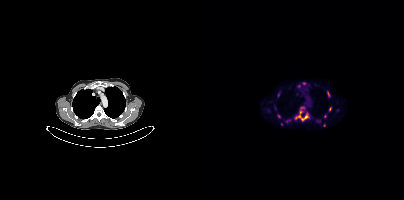
Technique: Two-panel axial: CT | PSMA PET, 18F tracer. slice position z = -1010 mm. PET matrix 200×200, 4.1 mm in-plane voxel size.
Findings: Coordinates are pixels of the whole 404×200 image, on the PET (right) panel. (showing 11 of 13 foci) PSMA-avid tumor lesion bounding boxes (x1, y1, x2, y2): x1=294 y1=107 x2=309 y2=121 / x1=327 y1=91 x2=330 y2=97 / x1=329 y1=107 x2=331 y2=111 / x1=277 y1=114 x2=280 y2=118 / x1=286 y1=119 x2=290 y2=122. Small PSMA-avid foci (2 to 4 PET voxels across) near (center x, center y): (303, 83) / (325, 116) / (299, 86) / (278, 94) / (324, 125) / (281, 124).